Paired axial CT (left) and PSMA PET (right), [68Ga]Ga-PSMA-11 tracer. Slice 141 of 263. PET matrix 256×256, 2.7 mm in-plane voxel size.
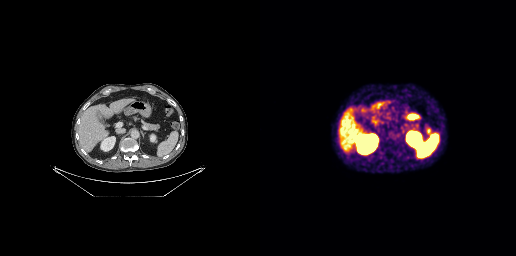
Coordinates are pixels of the whole 516×256 image, on the PET (right) panel. Small PSMA-avid focus (2 to 4 PET voxels across) near (center x, center y): (428, 130).